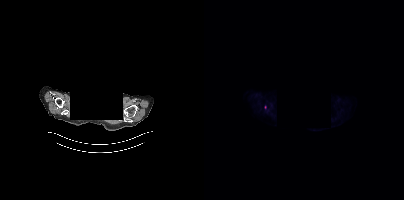
Coordinates are pixels of the whole 404×200 image, on the PET (right) panel. Small PSMA-avid focus (2 to 4 PET voxels across) near (center x, center y): (265, 107).
modality: PSMA PET/CT | tracer: 18F | view: axial | redaction: privacy mask over head